Paired axial CT (left) and PSMA PET (right), 18F tracer. Acquired on Siemens Biograph mCT Flow 20.
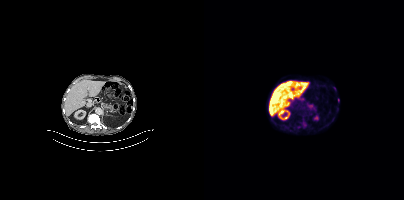
Coordinates are pixels of the whole 404×200 image, on the PET (right) panel. Small PSMA-avid focus (2 to 4 PET voxels across) near (center x, center y): (338, 100).